Technique: Left: CT. Right: PSMA PET, same axial level, 18F-PSMA tracer. acquired on Siemens Biograph mCT Flow 20. PET matrix 200×200, 4.1 mm in-plane voxel size.
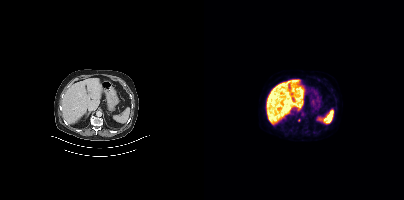
Findings: Coordinates are pixels of the whole 404×200 image, on the PET (right) panel. Small PSMA-avid focus (2 to 4 PET voxels across) near (center x, center y): (298, 120).